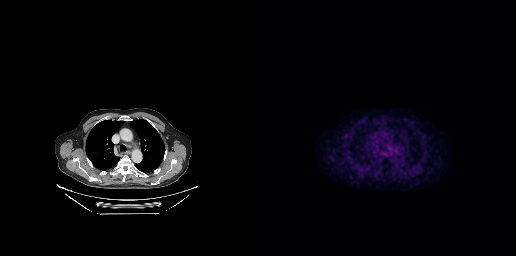
modality: PSMA PET/CT | tracer: 18F | view: axial
Coordinates are pixels of the whole 516×256 image, on the PET (right) panel. PSMA-avid tumor lesion bounding box (x0,y0,x1,y1): [344,134,348,137].